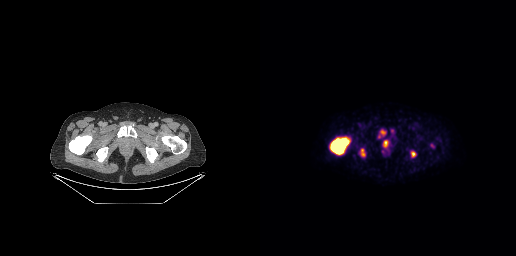
Technique: Paired axial CT (left) and PSMA PET (right), 18F-PSMA tracer. slice 64 of 299. PET matrix 256×256, 2.7 mm in-plane voxel size.
Findings: Coordinates are pixels of the whole 516×256 image, on the PET (right) panel. PSMA-avid tumor lesion bounding boxes (x0, y0)-(x1, y1): (330, 137)-(350, 154) / (411, 151)-(416, 157) / (361, 149)-(364, 155) / (384, 141)-(387, 146) / (381, 130)-(385, 134). Small PSMA-avid focus (2 to 4 PET voxels across) near (center x, center y): (379, 136).